Paired axial CT (left) and PSMA PET (right), 18F-PSMA tracer. Acquired on Siemens Biograph mCT Flow 20. PET matrix 200×200, 4.1 mm in-plane voxel size.
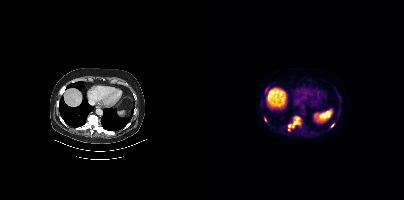
Coordinates are pixels of the whole 404×200 image, on the PET (right) panel. PSMA-avid tumor lesion bounding boxes (x0,y0,x1,y1): [288,116,301,131] [331,123,334,127] [264,117,266,121]. Small PSMA-avid focus (2 to 4 PET voxels across) near (center x, center y): (266, 88).